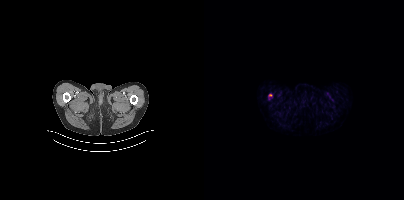
{"modality":"PSMA PET/CT","view":"axial","tracer":"[18F]PSMA-1007","image_size":[404,200],"boxes_on":"pet_panel","coord_format":"x0,y0,x1,y1","partial":true,"lesion_bboxes":[],"small_foci_centers":[[270,95]]}